Technique: Left: CT. Right: PSMA PET, same axial level, 18F-PSMA tracer. slice position z = -740 mm.
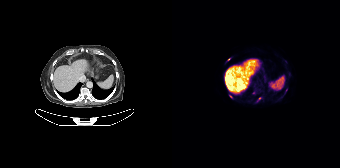
Findings: Coordinates are pixels of the whole 340×168 image, on the PET (right) panel. (showing 2 of 4 foci) Small PSMA-avid foci (2 to 4 PET voxels across) near (center x, center y): (230, 96); (228, 59).